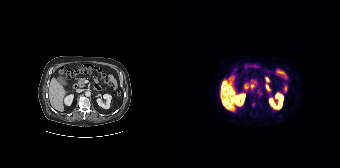
{"modality":"PSMA PET/CT","view":"axial","tracer":"[18F]PSMA-1007","image_size":[340,168],"boxes_on":"pet_panel","coord_format":"x0,y0,x1,y1","partial":true,"lesion_bboxes":[]}